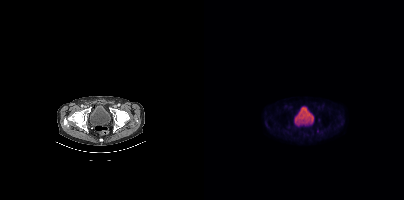
Only PSMA-avid lesion pieces thinner than 2 PET voxels on this slice (not listed).